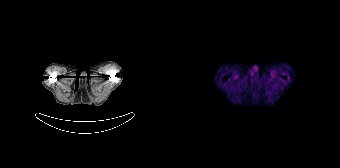
{"modality":"PSMA PET/CT","view":"axial","tracer":"68Ga-PSMA","image_size":[340,168],"boxes_on":"pet_panel","coord_format":"x0,y0,x1,y1","psma_avid_lesions":false}